modality: PSMA PET/CT | tracer: [18F]PSMA-1007 | view: axial | PET matrix: 200×200
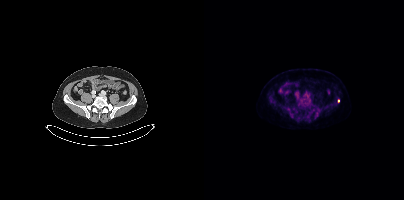
Coordinates are pixels of the whole 404×200 image, on the PET (right) panel. Small PSMA-avid focus (2 to 4 PET voxels across) near (center x, center y): (338, 101).